Technique: Paired axial CT (left) and PSMA PET (right), [18F]PSMA-1007 tracer. slice 349 of 423. PET matrix 200×200, 4.1 mm in-plane voxel size.
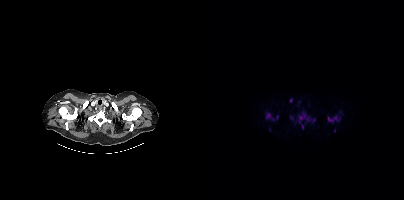
Findings: Coordinates are pixels of the whole 404×200 image, on the PET (right) panel. (showing 8 of 12 foci) PSMA-avid tumor lesion bounding boxes (x0, y0)-(x1, y1): (298, 113)-(308, 122) / (266, 112)-(274, 120) / (328, 116)-(337, 121) / (276, 115)-(278, 119). Small PSMA-avid foci (2 to 4 PET voxels across) near (center x, center y): (291, 100) / (302, 126) / (314, 120) / (334, 130).